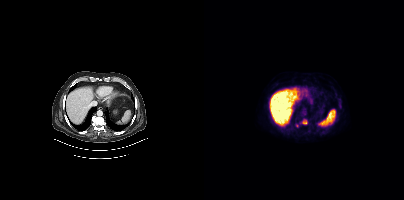
{"image_size":[404,200],"boxes_on":"pet_panel","coord_format":"x0,y0,x1,y1","lesion_bboxes":[],"small_foci_centers":[[304,121],[297,125]],"modality":"PSMA PET/CT","view":"axial","tracer":"[18F]PSMA-1007"}